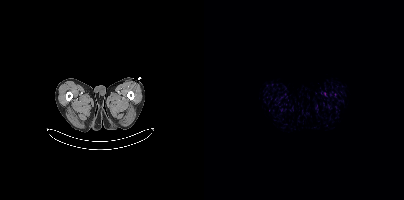
- Paired axial CT (left) and PSMA PET (right), 18F-PSMA tracer
Findings: Negative for PSMA-avid disease on this slice.